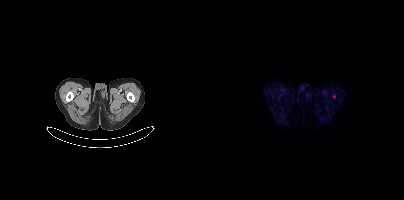
Negative for PSMA-avid disease on this slice.